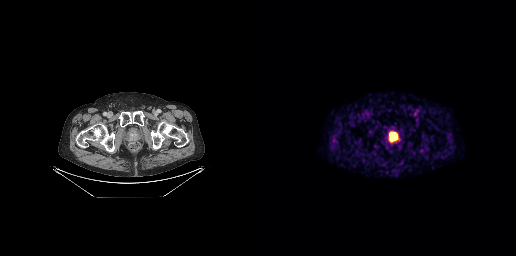
{"modality":"PSMA PET/CT","view":"axial","tracer":"68Ga","image_size":[516,256],"boxes_on":"pet_panel","coord_format":"x0,y0,x1,y1","lesion_bboxes":[[389,132,397,141]]}